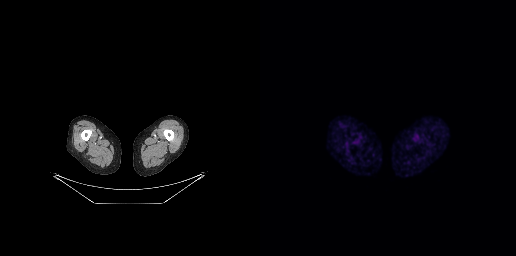
{"modality":"PSMA PET/CT","view":"axial","tracer":"68Ga","image_size":[516,256],"boxes_on":"pet_panel","coord_format":"x0,y0,x1,y1","psma_avid_lesions":false}